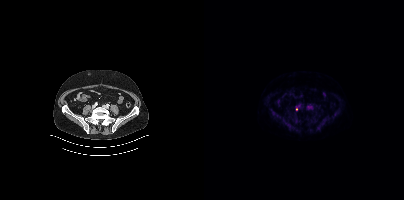
Left: CT. Right: PSMA PET, same axial level, [18F]PSMA-1007 tracer. Acquired on Siemens Biograph mCT Flow 20. PET matrix 200×200, 4.1 mm in-plane voxel size. Only PSMA-avid lesion pieces thinner than 2 PET voxels on this slice (not listed).